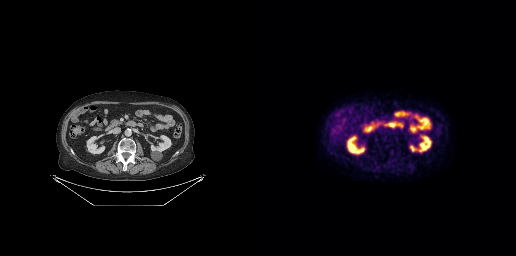
- Left: CT. Right: PSMA PET, same axial level, [18F]PSMA-1007 tracer
- acquired on GE Discovery 690
Findings: No tumor lesions annotated on this slice.